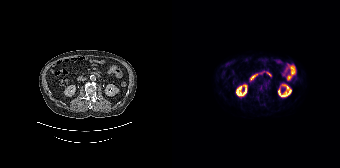
Coordinates are pixels of the whole 340×168 image, on the PET (right) panel. Small PSMA-avid focus (2 to 4 PET voxels across) near (center x, center y): (260, 88).